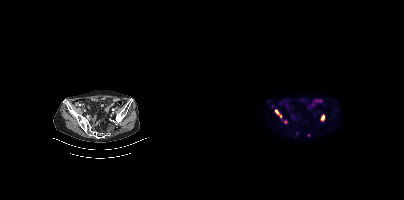
Coordinates are pixels of the whole 404×200 image, on the PET (right) panel. (showing 5 of 6 foci) PSMA-avid tumor lesion bounding boxes (x0, y0)-(x1, y1): (275, 110)-(281, 117); (321, 115)-(324, 120). Small PSMA-avid foci (2 to 4 PET voxels across) near (center x, center y): (272, 106); (268, 101); (285, 122).